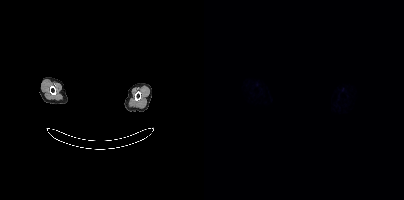
Paired axial CT (left) and PSMA PET (right), 68Ga-PSMA tracer. Acquired on Siemens Biograph mCT Flow 20. A rectangular block over the head has been blanked out for de-identification. Negative for PSMA-avid disease on this slice.